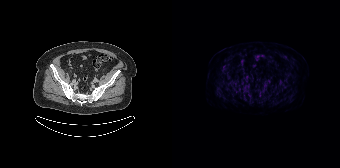
modality: PSMA PET/CT | tracer: 18F | view: axial
Coordinates are pixels of the whole 340×168 image, on the PET (right) panel. Small PSMA-avid focus (2 to 4 PET voxels across) near (center x, center y): (246, 77).